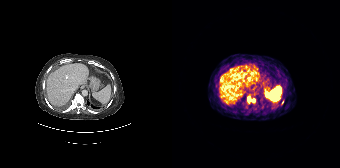
Findings: Coordinates are pixels of the whole 340×168 image, on the PET (right) panel. PSMA-avid tumor lesion bounding boxes (x1, y1, x2, y2): x1=247 y1=96 x2=255 y2=102; x1=281 y1=100 x2=283 y2=104.
Technique: Two-panel axial: CT | PSMA PET, 68Ga tracer. acquired on Siemens Biograph 64-4R TruePoint. slice 92 of 165.